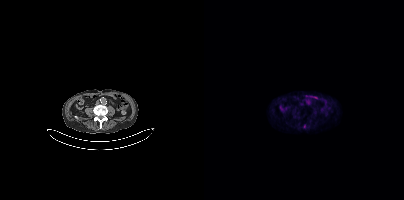
Left: CT. Right: PSMA PET, same axial level, [18F]PSMA-1007 tracer. PET matrix 200×200, 4.1 mm in-plane voxel size. Coordinates are pixels of the whole 404×200 image, on the PET (right) panel. Small PSMA-avid focus (2 to 4 PET voxels across) near (center x, center y): (304, 126).